Left: CT. Right: PSMA PET, same axial level, 68Ga-PSMA tracer. Acquired on Siemens Biograph 64-4R TruePoint. Slice position z = -785 mm. PET matrix 168×168, 4.1 mm in-plane voxel size.
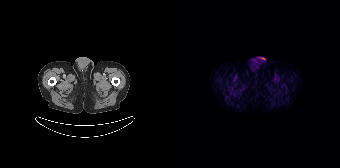
No PSMA-avid tumor lesions on this slice.